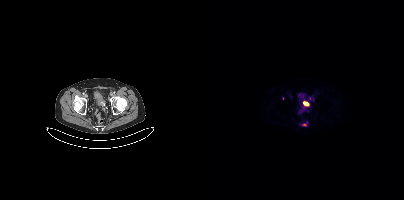
Coordinates are pixels of the whole 404×200 image, on the PET (right) panel. (showing 3 of 6 foci) PSMA-avid tumor lesion bounding boxes (x0, y0)-(x1, y1): (302, 122)-(307, 126) | (304, 102)-(308, 105). Small PSMA-avid focus (2 to 4 PET voxels across) near (center x, center y): (303, 107).
modality: PSMA PET/CT | tracer: 68Ga | view: axial | PET matrix: 200×200